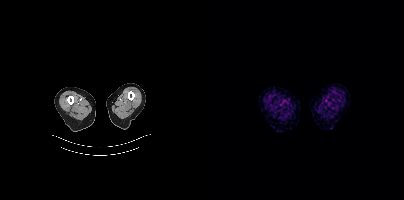
No tumor lesions annotated on this slice.
modality: PSMA PET/CT | tracer: [18F]PSMA-1007 | view: axial